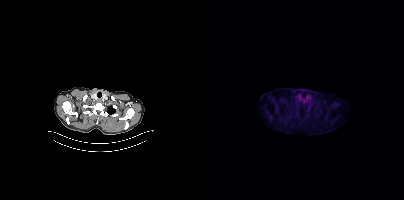
- Left: CT. Right: PSMA PET, same axial level, 18F tracer
- slice position z = -392 mm
Findings: No tumor lesions annotated on this slice.